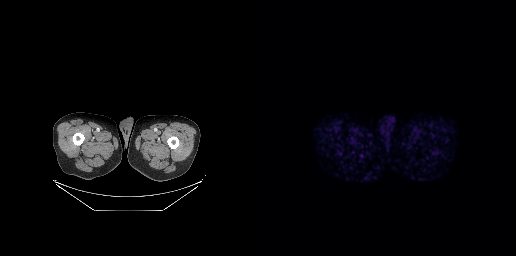
{"modality":"PSMA PET/CT","view":"axial","tracer":"68Ga-PSMA","image_size":[516,256],"boxes_on":"pet_panel","coord_format":"x0,y0,x1,y1","psma_avid_lesions":false}